Technique: Paired axial CT (left) and PSMA PET (right), 18F-PSMA tracer. slice position z = -693 mm. PET matrix 256×256, 2.7 mm in-plane voxel size.
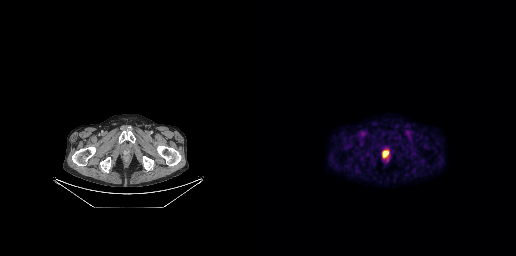
Findings: Coordinates are pixels of the whole 516×256 image, on the PET (right) panel. PSMA-avid tumor lesion bounding box (x0, y0)-(x1, y1): (383, 151)-(388, 156).